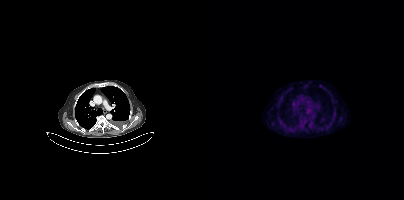
modality: PSMA PET/CT | tracer: [18F]PSMA-1007 | view: axial | PET matrix: 200×200
Negative for PSMA-avid disease on this slice.